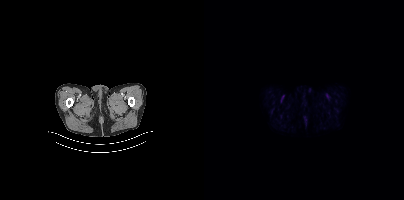
{"modality":"PSMA PET/CT","view":"axial","tracer":"18F","image_size":[404,200],"boxes_on":"pet_panel","coord_format":"x0,y0,x1,y1","psma_avid_lesions":false}